Paired axial CT (left) and PSMA PET (right), [68Ga]Ga-PSMA-11 tracer. Slice 32 of 195. PET matrix 168×168, 4.1 mm in-plane voxel size.
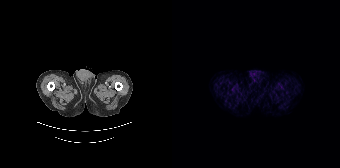
Negative for PSMA-avid disease on this slice.